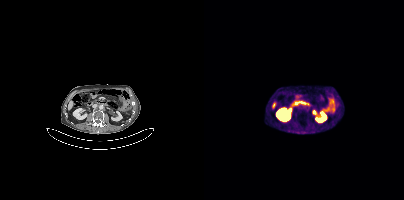
Technique: Left: CT. Right: PSMA PET, same axial level, 68Ga tracer. slice position z = -824 mm.
Findings: Negative for PSMA-avid disease on this slice.